- Two-panel axial: CT | PSMA PET, 68Ga tracer
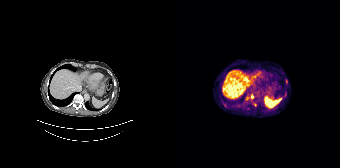
Findings: Coordinates are pixels of the whole 340×168 image, on the PET (right) panel. (showing 2 of 3 foci) Small PSMA-avid foci (2 to 4 PET voxels across) near (center x, center y): (255, 104); (224, 105).